Left: CT. Right: PSMA PET, same axial level, 18F-PSMA tracer. Slice 351 of 444. PET matrix 200×200, 4.1 mm in-plane voxel size.
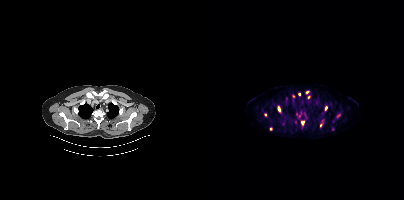
Coordinates are pixels of the whole 404×200 image, on the PET (right) panel. (showing 10 of 11 foci) PSMA-avid tumor lesion bounding boxes (x0, y0)-(x1, y1): (278, 106)-(280, 111) / (325, 106)-(327, 110) / (320, 123)-(322, 127). Small PSMA-avid foci (2 to 4 PET voxels across) near (center x, center y): (302, 122) / (308, 97) / (307, 92) / (299, 94) / (265, 114) / (338, 115) / (270, 128).